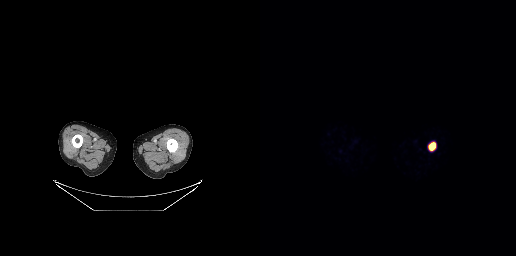
Coordinates are pixels of the whole 516×256 image, on the PET (right) panel. PSMA-avid tumor lesion bounding box (x1, y1, x2, y2): x1=429 y1=143 x2=435 y2=150.